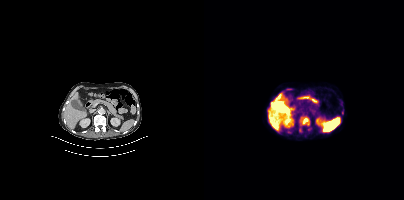
Coordinates are pixels of the whole 404×200 image, on the PET (right) panel. (showing 1 of 2 foci) PSMA-avid tumor lesion bounding box (x1, y1, x2, y2): x1=300 y1=120 x2=309 y2=125.